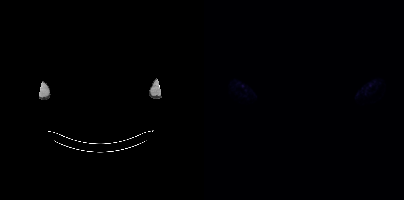
{"modality":"PSMA PET/CT","view":"axial","tracer":"[18F]PSMA-1007","image_size":[404,200],"boxes_on":"pet_panel","coord_format":"x0,y0,x1,y1","redaction":"rectangular block over head set to black","psma_avid_lesions":false}